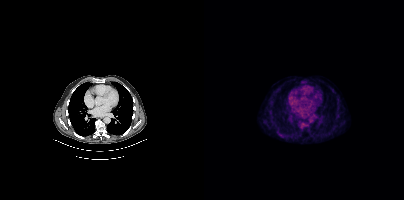
Findings: Negative for PSMA-avid disease on this slice.
Technique: Left: CT. Right: PSMA PET, same axial level, [18F]PSMA-1007 tracer. slice 280 of 423. PET matrix 200×200, 4.1 mm in-plane voxel size.